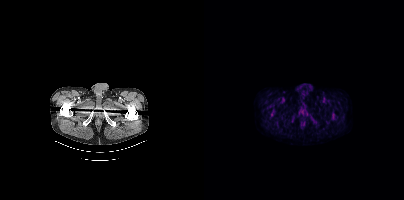
Two-panel axial: CT | PSMA PET, 18F-PSMA tracer. PET matrix 200×200, 4.1 mm in-plane voxel size. No tumor lesions annotated on this slice.